Paired axial CT (left) and PSMA PET (right), 18F-PSMA tracer. Slice position z = -682 mm.
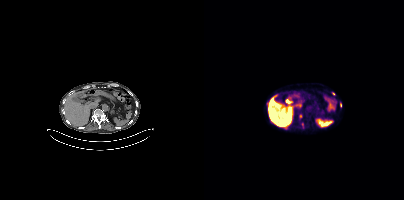
Coordinates are pixels of the whole 404×200 image, on the PET (right) panel. PSMA-avid tumor lesion bounding boxes (partial; 1 more focus not listed):
| # | x0 | y0 | x1 | y1 |
|---|---|---|---|---|
| 1 | 299 | 114 | 302 | 118 |
Small PSMA-avid foci (2 to 4 PET voxels across) near (center x, center y): (340, 104); (333, 93).